Technique: Two-panel axial: CT | PSMA PET, 18F tracer. slice 25 of 165. PET matrix 168×168, 4.1 mm in-plane voxel size.
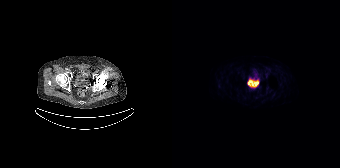
Findings: Negative for PSMA-avid disease on this slice.